Two-panel axial: CT | PSMA PET, 18F-PSMA tracer. PET matrix 200×200, 4.1 mm in-plane voxel size.
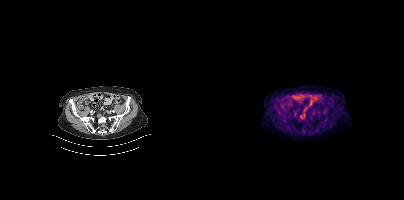
Negative for PSMA-avid disease on this slice.